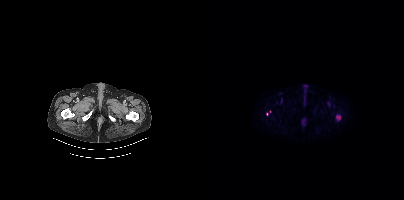
{"modality":"PSMA PET/CT","view":"axial","tracer":"18F-PSMA","image_size":[404,200],"boxes_on":"pet_panel","coord_format":"x0,y0,x1,y1","partial":true,"lesion_bboxes":[],"small_foci_centers":[[338,117]]}